Two-panel axial: CT | PSMA PET, 18F-PSMA tracer. Acquired on Siemens Biograph mCT Flow 20. Slice position z = -776 mm. PET matrix 200×200, 4.1 mm in-plane voxel size.
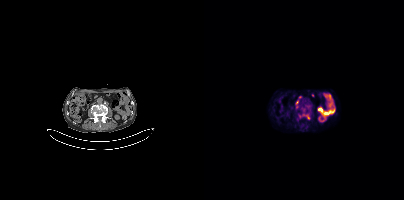
Coordinates are pixels of the whole 404×200 image, on the PET (right) panel. (showing 2 of 3 foci) PSMA-avid tumor lesion bounding box (x0,y0,x1,y1): [303,114,309,119]. Small PSMA-avid focus (2 to 4 PET voxels across) near (center x, center y): (296, 107).